Left: CT. Right: PSMA PET, same axial level, 18F tracer. Acquired on Siemens Biograph mCT Flow 20.
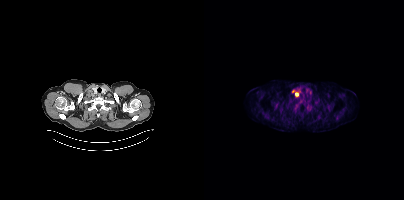
Coordinates are pixels of the whole 404×200 image, on the PET (right) panel. PSMA-avid tumor lesion bounding boxes:
| # | x0 | y0 | x1 | y1 |
|---|---|---|---|---|
| 1 | 295 | 92 | 298 | 96 |
Small PSMA-avid focus (2 to 4 PET voxels across) near (center x, center y): (292, 91).